- any black rectangle over the head is a privacy mask, not anatomy
- Left: CT. Right: PSMA PET, same axial level, 68Ga tracer
- acquired on Siemens Biograph mCT Flow 20
- PET matrix 200×200, 4.1 mm in-plane voxel size
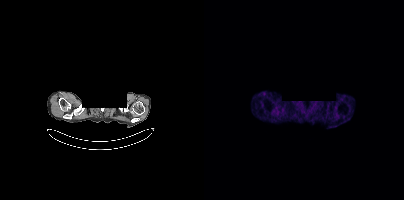
Findings: Negative for PSMA-avid disease on this slice.